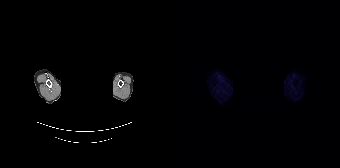
This slice has no annotated PSMA-avid lesion.
The head region is masked for de-identification.